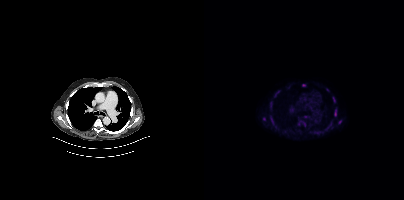
{"modality":"PSMA PET/CT","view":"axial","tracer":"[18F]PSMA-1007","image_size":[404,200],"boxes_on":"pet_panel","coord_format":"x0,y0,x1,y1","partial":true,"lesion_bboxes":[[298,121,305,126],[270,116,273,124],[334,109,336,116],[333,97,335,102],[275,91,279,96],[270,102,271,107]],"small_foci_centers":[[291,110],[264,118],[303,85],[340,121],[305,116],[327,89],[317,132]]}